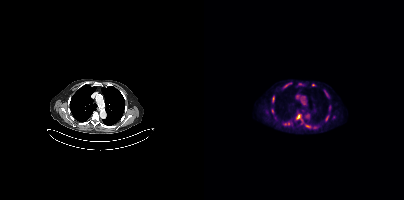
Technique: Paired axial CT (left) and PSMA PET (right), [18F]PSMA-1007 tracer. acquired on Siemens Biograph mCT Flow 20. slice position z = -486 mm. PET matrix 200×200, 4.1 mm in-plane voxel size.
Findings: Coordinates are pixels of the whole 404×200 image, on the PET (right) panel. (showing 8 of 9 foci) PSMA-avid tumor lesion bounding boxes (x0,y0,x1,y1): [284,121,289,125]; [296,114,300,119]; [306,125,311,128]; [272,97,274,102]; [271,109,273,113]; [326,116,328,120]. Small PSMA-avid foci (2 to 4 PET voxels across) near (center x, center y): (285, 85); (313, 84).